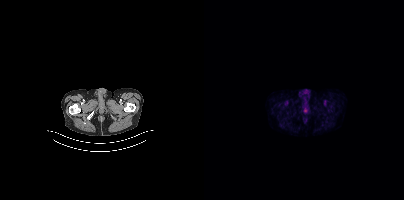
- Left: CT. Right: PSMA PET, same axial level, [18F]PSMA-1007 tracer
- PET matrix 200×200, 4.1 mm in-plane voxel size
Findings: This slice has no annotated PSMA-avid lesion.